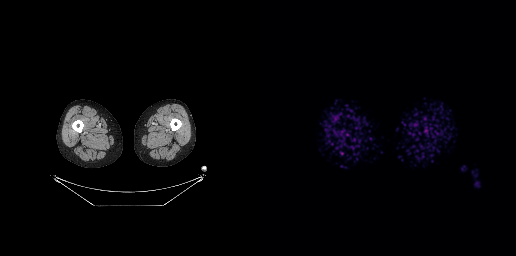
Findings: No tumor lesions annotated on this slice.
- Paired axial CT (left) and PSMA PET (right), 18F-PSMA tracer
- acquired on GE Discovery 690
- slice 2 of 263
- PET matrix 256×256, 2.7 mm in-plane voxel size